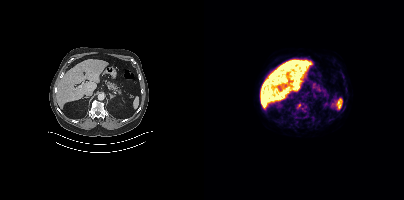
Coordinates are pixels of the whole 404×200 image, on the PET (right) panel. Small PSMA-avid focus (2 to 4 PET voxels across) near (center x, center y): (299, 105). Paired axial CT (left) and PSMA PET (right), 18F tracer. Acquired on Siemens Biograph mCT Flow 20. PET matrix 200×200, 4.1 mm in-plane voxel size.